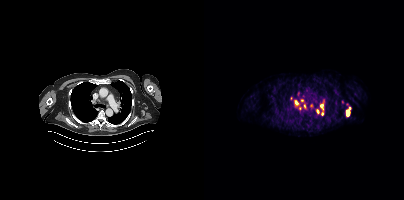
modality: PSMA PET/CT | tracer: 68Ga | view: axial | PET matrix: 200×200
Coordinates are pixels of the whole 404×200 image, on the PET (right) panel. (showing 8 of 13 foci) PSMA-avid tumor lesion bounding box (x0, y0)-(x1, y1): (346, 110)-(349, 115). Small PSMA-avid foci (2 to 4 PET voxels across) near (center x, center y): (296, 102) / (298, 93) / (321, 106) / (311, 106) / (317, 110) / (291, 98) / (299, 108).